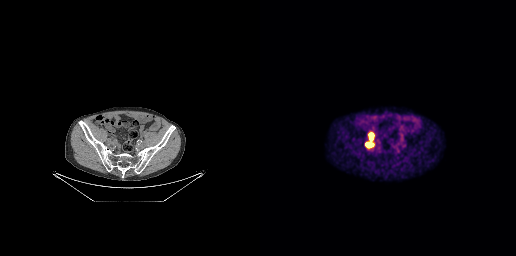
Technique: Two-panel axial: CT | PSMA PET, 68Ga-PSMA tracer. PET matrix 256×256, 2.7 mm in-plane voxel size.
Findings: Coordinates are pixels of the whole 516×256 image, on the PET (right) panel. PSMA-avid tumor lesion bounding box (x0,y0,x1,y1): [366,142,373,147]. Small PSMA-avid focus (2 to 4 PET voxels across) near (center x, center y): (371, 136).